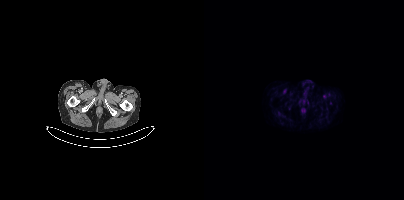
Negative for PSMA-avid disease on this slice. Paired axial CT (left) and PSMA PET (right), 18F tracer. PET matrix 200×200, 4.1 mm in-plane voxel size.